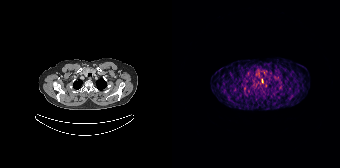
Coordinates are pixels of the whole 340×168 image, on the PET (right) panel. Small PSMA-avid focus (2 to 4 PET voxels across) near (center x, center y): (262, 80).